modality: PSMA PET/CT | tracer: [18F]PSMA-1007 | view: axial
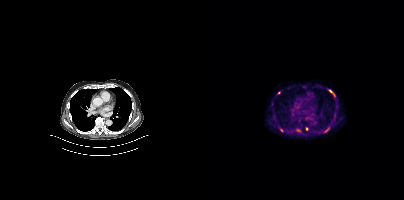
Coordinates are pixels of the whole 404×200 image, on the PET (right) panel. (showing 5 of 6 foci) PSMA-avid tumor lesion bounding box (x0, y0)-(x1, y1): (329, 90)-(334, 95). Small PSMA-avid foci (2 to 4 PET voxels across) near (center x, center y): (306, 128); (281, 130); (279, 92); (326, 130).